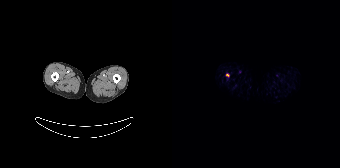
Findings: Coordinates are pixels of the whole 340×168 image, on the PET (right) panel. Small PSMA-avid focus (2 to 4 PET voxels across) near (center x, center y): (227, 75).
- Paired axial CT (left) and PSMA PET (right), 18F-PSMA tracer
- PET matrix 168×168, 4.1 mm in-plane voxel size